Paired axial CT (left) and PSMA PET (right), 18F-PSMA tracer. PET matrix 200×200, 4.1 mm in-plane voxel size.
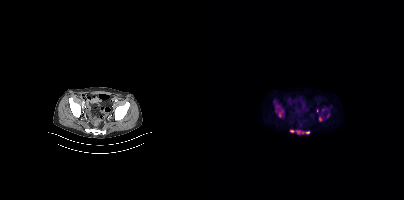
Coordinates are pixels of the whole 404×200 image, on the PET (right) panel. (showing 6 of 7 foci) PSMA-avid tumor lesion bounding boxes (x1, y1, x2, y2): x1=319 y1=117 x2=321 y2=121 | x1=290 y1=130 x2=294 y2=132 | x1=296 y1=131 x2=300 y2=133 | x1=279 y1=112 x2=281 y2=116. Small PSMA-avid foci (2 to 4 PET voxels across) near (center x, center y): (307, 132) | (302, 132).